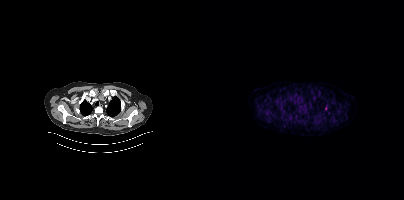
Coordinates are pixels of the whole 404×200 image, on the PET (right) panel. Small PSMA-avid focus (2 to 4 PET voxels across) near (center x, center y): (325, 108). Left: CT. Right: PSMA PET, same axial level, 18F tracer. Acquired on Siemens Biograph mCT Flow 20. PET matrix 200×200, 4.1 mm in-plane voxel size.